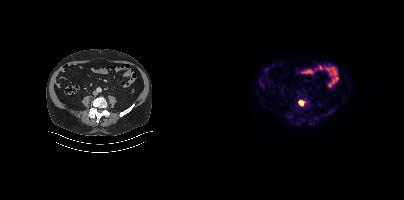
{"image_size":[404,200],"boxes_on":"pet_panel","coord_format":"x0,y0,x1,y1","lesion_bboxes":[[298,100,303,105]],"modality":"PSMA PET/CT","view":"axial","tracer":"18F"}